Left: CT. Right: PSMA PET, same axial level, [18F]PSMA-1007 tracer. Acquired on Siemens Biograph mCT Flow 20. PET matrix 200×200, 4.1 mm in-plane voxel size.
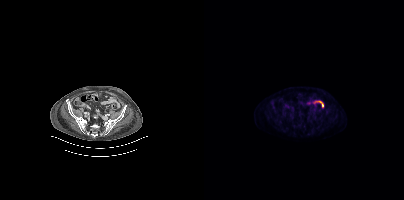
This slice has no annotated PSMA-avid lesion.